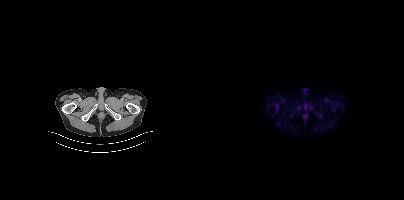
This slice has no annotated PSMA-avid lesion. Left: CT. Right: PSMA PET, same axial level, [18F]PSMA-1007 tracer. PET matrix 200×200, 4.1 mm in-plane voxel size.